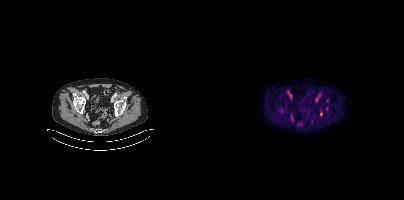
{"image_size":[404,200],"boxes_on":"pet_panel","coord_format":"x0,y0,x1,y1","partial":true,"lesion_bboxes":[],"small_foci_centers":[[327,100],[281,110]],"modality":"PSMA PET/CT","view":"axial","tracer":"[18F]PSMA-1007"}